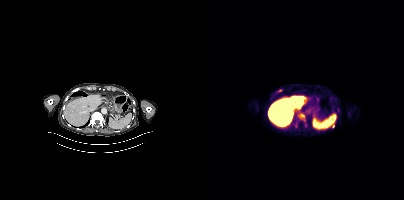
Coordinates are pixels of the whole 404×200 image, on the PET (right) panel. (showing 1 of 2 foci) Small PSMA-avid focus (2 to 4 PET voxels across) near (center x, center y): (333, 126).